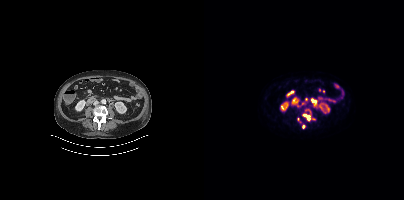
modality: PSMA PET/CT | tracer: 18F-PSMA | view: axial
Coordinates are pixels of the whole 404×200 image, on the PET (right) panel. (showing 2 of 3 foci) PSMA-avid tumor lesion bounding box (x0,y0,x1,y1): [303,114,310,120]. Small PSMA-avid focus (2 to 4 PET voxels across) near (center x, center y): (303, 126).